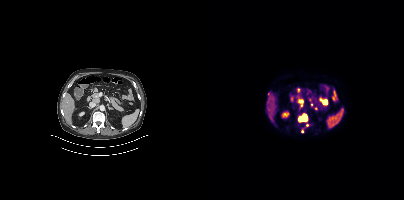
Technique: Left: CT. Right: PSMA PET, same axial level, [18F]PSMA-1007 tracer. slice 223 of 444. PET matrix 200×200, 4.1 mm in-plane voxel size.
Findings: Coordinates are pixels of the whole 404×200 image, on the PET (right) panel. (showing 4 of 6 foci) PSMA-avid tumor lesion bounding box (x1, y1, x2, y2): x1=298 y1=113 x2=307 y2=122. Small PSMA-avid foci (2 to 4 PET voxels across) near (center x, center y): (302, 131) | (301, 105) | (307, 124).